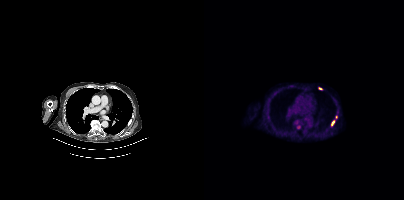
- Paired axial CT (left) and PSMA PET (right), [18F]PSMA-1007 tracer
- slice position z = 160 mm
- PET matrix 200×200, 4.1 mm in-plane voxel size
Findings: Coordinates are pixels of the whole 404×200 image, on the PET (right) panel. PSMA-avid tumor lesion bounding boxes (x0,y0,x1,y1): [331,120,335,126], [318,87,322,89]. Small PSMA-avid focus (2 to 4 PET voxels across) near (center x, center y): (336, 117).